Left: CT. Right: PSMA PET, same axial level, [18F]PSMA-1007 tracer. Acquired on Siemens Biograph mCT Flow 20. Slice 96 of 415. PET matrix 200×200, 4.1 mm in-plane voxel size.
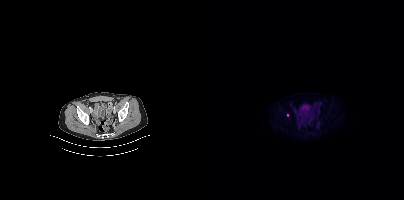
Coordinates are pixels of the whole 404×200 image, on the PET (right) panel. Small PSMA-avid focus (2 to 4 PET voxels across) near (center x, center y): (287, 115).